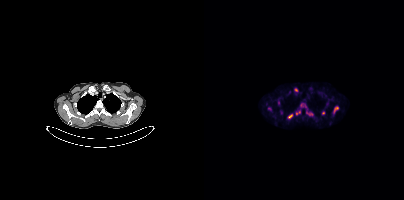
Coordinates are pixels of the whole 404×200 image, on the PET (right) panel. PSMA-avid tumor lesion bounding boxes (partial; 1 more focus not listed):
| # | x0 | y0 | x1 | y1 |
|---|---|---|---|---|
| 1 | 333 | 106 | 338 | 113 |
| 2 | 287 | 114 | 292 | 119 |
| 3 | 306 | 112 | 313 | 115 |
| 4 | 296 | 111 | 300 | 114 |
Small PSMA-avid foci (2 to 4 PET voxels across) near (center x, center y): (295, 89); (323, 112); (269, 108); (278, 102); (281, 112).
Two-panel axial: CT | PSMA PET, 18F tracer. Acquired on Siemens Biograph mCT Flow 20.